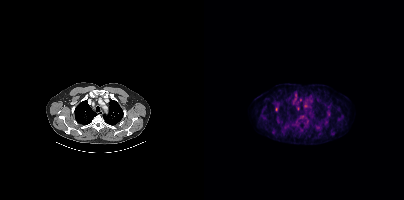
Coordinates are pixels of the whole 404×200 image, on the PET (right) panel. (showing 4 of 5 foci) Small PSMA-avid foci (2 to 4 PET voxels across) near (center x, center y): (276, 109); (328, 113); (300, 99); (305, 105). Two-panel axial: CT | PSMA PET, 18F-PSMA tracer. Slice position z = -943 mm.